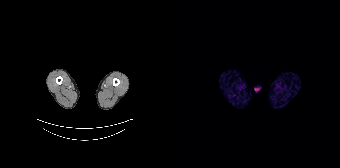
- Two-panel axial: CT | PSMA PET, 68Ga tracer
- acquired on Siemens Biograph 64-4R TruePoint
- PET matrix 168×168, 4.1 mm in-plane voxel size
Findings: Negative for PSMA-avid disease on this slice.